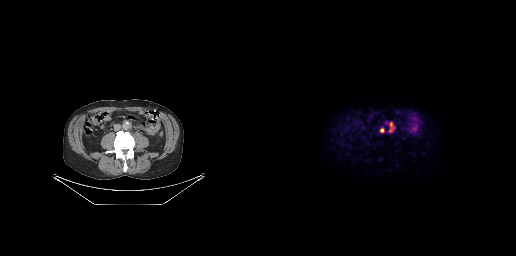
Left: CT. Right: PSMA PET, same axial level, 18F-PSMA tracer. Slice position z = -487 mm.
Coordinates are pixels of the whole 516×256 image, on the PET (right) panel. PSMA-avid tumor lesion bounding boxes:
| # | x0 | y0 | x1 | y1 |
|---|---|---|---|---|
| 1 | 388 | 122 | 394 | 132 |
| 2 | 380 | 128 | 384 | 133 |